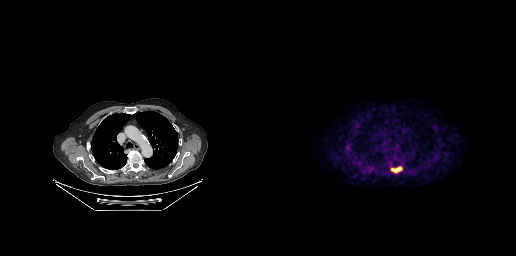
{"modality":"PSMA PET/CT","view":"axial","tracer":"[18F]PSMA-1007","image_size":[516,256],"boxes_on":"pet_panel","coord_format":"x0,y0,x1,y1","lesion_bboxes":[[391,167,401,172]]}